modality: PSMA PET/CT | tracer: 68Ga | view: axial
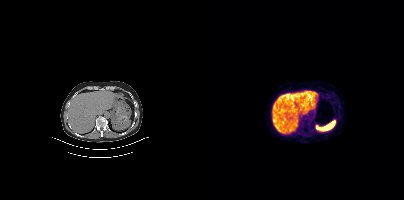
No tumor lesions annotated on this slice.